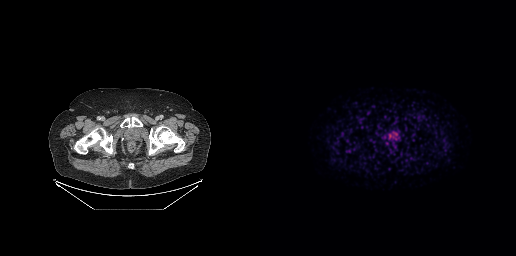
No PSMA-avid tumor lesions on this slice.